modality: PSMA PET/CT | tracer: [18F]PSMA-1007 | view: axial
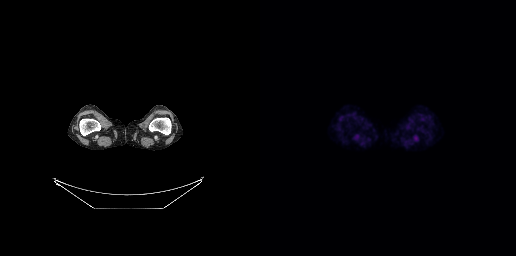
No PSMA-avid tumor lesions on this slice.